Technique: Paired axial CT (left) and PSMA PET (right), [18F]PSMA-1007 tracer. PET matrix 200×200, 4.1 mm in-plane voxel size.
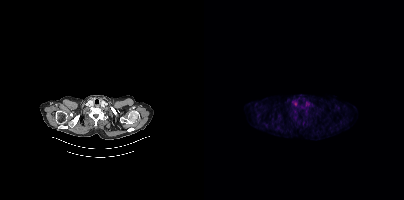
Findings: This slice has no annotated PSMA-avid lesion.